Technique: Two-panel axial: CT | PSMA PET, [18F]PSMA-1007 tracer. PET matrix 256×256, 2.7 mm in-plane voxel size.
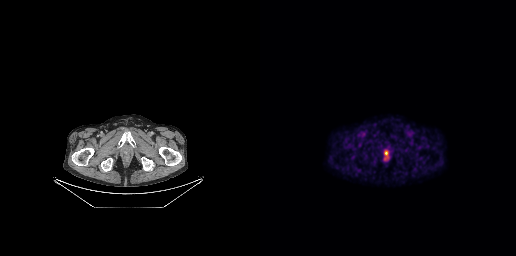
Findings: Coordinates are pixels of the whole 516×256 image, on the PET (right) panel. Small PSMA-avid focus (2 to 4 PET voxels across) near (center x, center y): (385, 153).